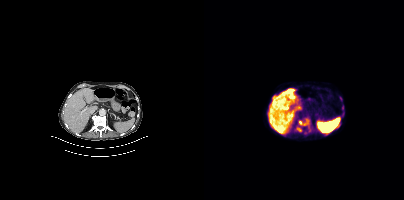
{"modality":"PSMA PET/CT","view":"axial","tracer":"18F","image_size":[404,200],"boxes_on":"pet_panel","coord_format":"x0,y0,x1,y1","lesion_bboxes":[[299,119,309,125],[297,128,301,131]]}